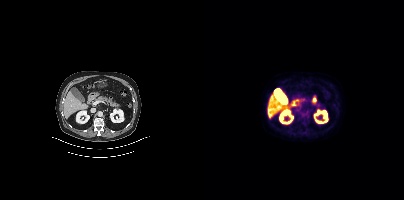
This slice has no annotated PSMA-avid lesion.